- Two-panel axial: CT | PSMA PET, 18F tracer
- slice 51 of 299
- PET matrix 256×256, 2.7 mm in-plane voxel size
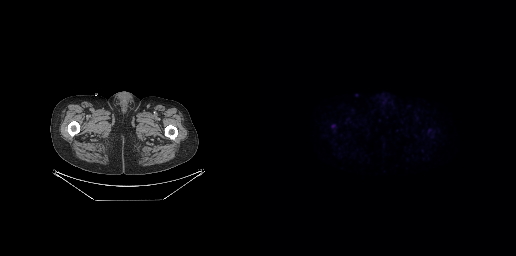
Findings: No PSMA-avid tumor lesions on this slice.